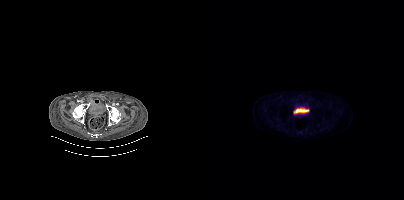
modality: PSMA PET/CT | tracer: [18F]PSMA-1007 | view: axial | PET matrix: 200×200
No tumor lesions annotated on this slice.